Technique: Two-panel axial: CT | PSMA PET, [18F]PSMA-1007 tracer.
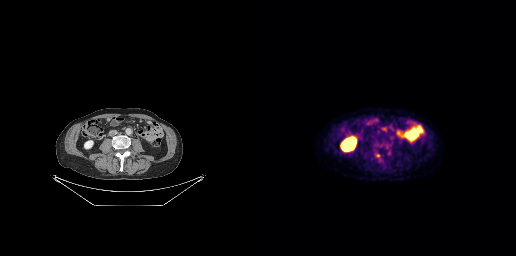
Findings: Coordinates are pixels of the whole 516×256 image, on the PET (right) panel. (showing 3 of 4 foci) PSMA-avid tumor lesion bounding boxes (x1, y1, x2, y2): x1=380 y1=126 x2=387 y2=132 / x1=390 y1=127 x2=394 y2=131. Small PSMA-avid focus (2 to 4 PET voxels across) near (center x, center y): (378, 155).